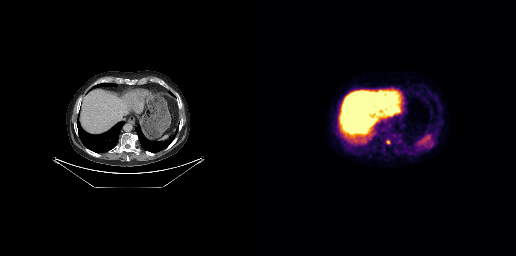
{"image_size":[516,256],"boxes_on":"pet_panel","coord_format":"x0,y0,x1,y1","partial":true,"lesion_bboxes":[[422,141,432,147],[360,108,364,112],[386,140,390,144]],"small_foci_centers":[[382,103],[354,109]],"modality":"PSMA PET/CT","view":"axial","tracer":"18F-PSMA"}